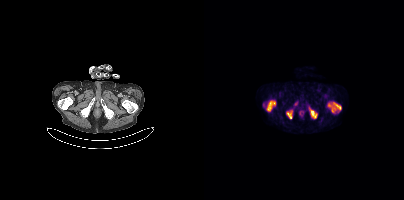
Paired axial CT (left) and PSMA PET (right), 18F tracer. Acquired on Siemens Biograph mCT Flow 20.
Coordinates are pixels of the whole 404×200 image, on the PET (right) panel. PSMA-avid tumor lesion bounding boxes:
| # | x0 | y0 | x1 | y1 |
|---|---|---|---|---|
| 1 | 328 | 102 | 341 | 112 |
| 2 | 267 | 100 | 275 | 110 |
| 3 | 310 | 109 | 317 | 118 |
| 4 | 286 | 110 | 292 | 118 |